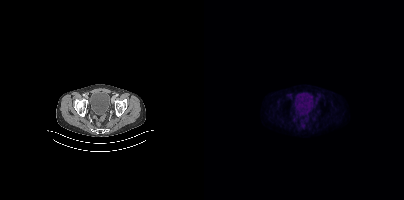
- Two-panel axial: CT | PSMA PET, [18F]PSMA-1007 tracer
- slice position z = -14 mm
- PET matrix 200×200, 4.1 mm in-plane voxel size
Findings: This slice has no annotated PSMA-avid lesion.